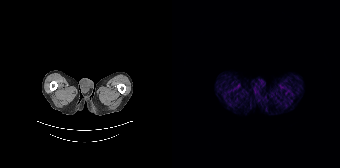
Technique: Two-panel axial: CT | PSMA PET, [68Ga]Ga-PSMA-11 tracer.
Findings: Negative for PSMA-avid disease on this slice.